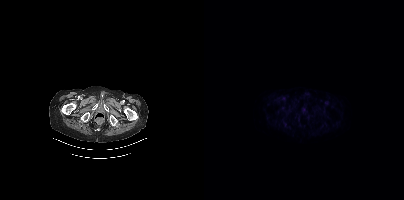
Two-panel axial: CT | PSMA PET, 18F tracer. Slice position z = -966 mm. PET matrix 200×200, 4.1 mm in-plane voxel size. No PSMA-avid tumor lesions on this slice.